modality: PSMA PET/CT | tracer: [68Ga]Ga-PSMA-11 | view: axial
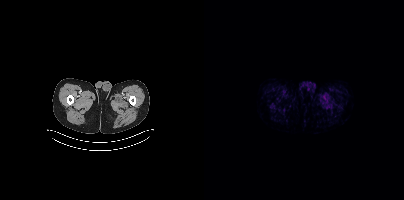
No tumor lesions annotated on this slice.